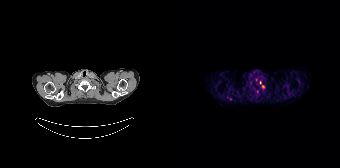
- Two-panel axial: CT | PSMA PET, 68Ga tracer
- slice position z = -1010 mm
Findings: Only PSMA-avid lesion pieces thinner than 2 PET voxels on this slice (not listed).